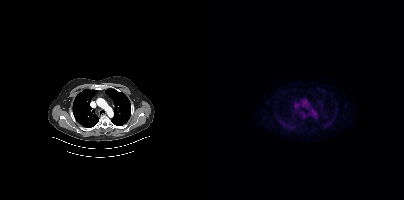
Findings: No PSMA-avid tumor lesions on this slice.
- Paired axial CT (left) and PSMA PET (right), [18F]PSMA-1007 tracer
- acquired on Siemens Biograph mCT Flow 20
- slice 335 of 442